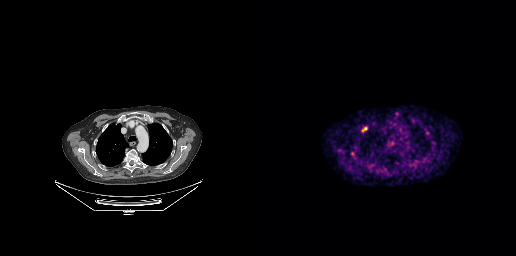
Technique: Left: CT. Right: PSMA PET, same axial level, 68Ga tracer. acquired on GE Discovery 690. slice 208 of 263. PET matrix 256×256, 2.7 mm in-plane voxel size.
Findings: Coordinates are pixels of the whole 516×256 image, on the PET (right) panel. (showing 4 of 6 foci) PSMA-avid tumor lesion bounding box (x0, y0)-(x1, y1): (362, 127)-(367, 131). Small PSMA-avid foci (2 to 4 PET voxels across) near (center x, center y): (396, 113) | (340, 150) | (352, 153).